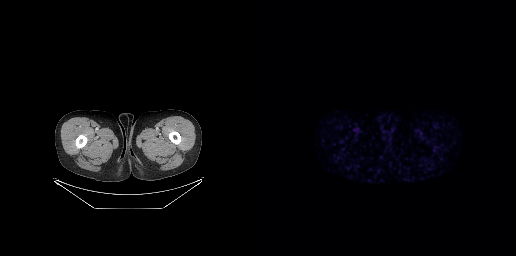
- Paired axial CT (left) and PSMA PET (right), 68Ga-PSMA tracer
- PET matrix 256×256, 2.7 mm in-plane voxel size
Findings: Negative for PSMA-avid disease on this slice.